Two-panel axial: CT | PSMA PET, [18F]PSMA-1007 tracer. Acquired on Siemens Biograph mCT Flow 20. Slice 233 of 395.
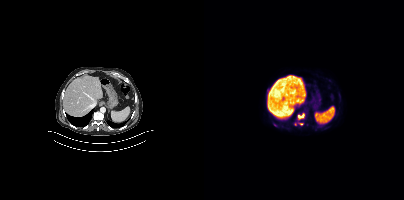
Coordinates are pixels of the whole 404×200 image, on the PET (right) panel. (showing 3 of 4 foci) PSMA-avid tumor lesion bounding box (x0, y0)-(x1, y1): (298, 113)-(304, 119). Small PSMA-avid foci (2 to 4 PET voxels across) near (center x, center y): (300, 124) / (274, 124).